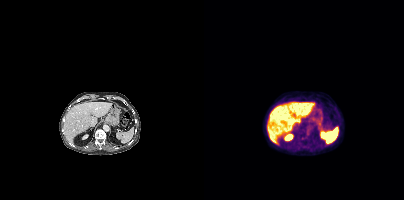
{"modality":"PSMA PET/CT","view":"axial","tracer":"[18F]PSMA-1007","image_size":[404,200],"boxes_on":"pet_panel","coord_format":"x0,y0,x1,y1","lesion_bboxes":[[302,136,307,139]]}